Left: CT. Right: PSMA PET, same axial level, [18F]PSMA-1007 tracer. Acquired on Siemens Biograph mCT Flow 20. Slice position z = -1040 mm.
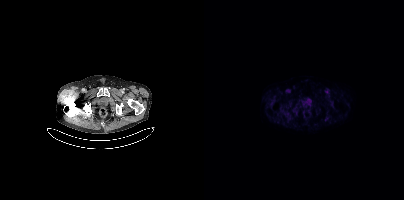
No tumor lesions annotated on this slice.